modality: PSMA PET/CT | tracer: [18F]PSMA-1007 | view: axial | PET matrix: 200×200
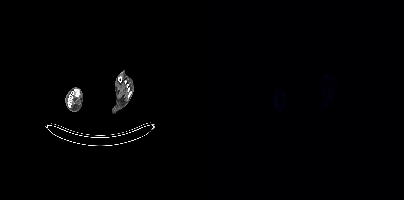
No tumor lesions annotated on this slice.